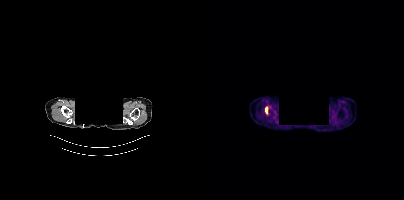
modality: PSMA PET/CT | tracer: 18F-PSMA | view: axial | redaction: rectangular block over head set to black
Coordinates are pixels of the whole 404×200 image, on the PET (right) panel. PSMA-avid tumor lesion bounding box (x0,y0,x1,y1): [266,108,267,112].